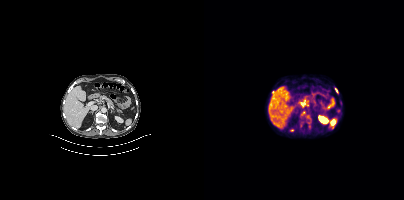
Coordinates are pixels of the whole 404×200 image, on the PET (right) panel. (showing 4 of 6 foci) PSMA-avid tumor lesion bounding boxes (x0, y0)-(x1, y1): (301, 111)-(310, 123); (335, 88)-(338, 92). Small PSMA-avid foci (2 to 4 PET voxels across) near (center x, center y): (292, 130); (309, 126).